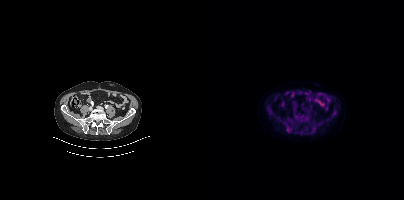
Two-panel axial: CT | PSMA PET, 18F-PSMA tracer. Acquired on Siemens Biograph mCT Flow 20. Slice position z = 27 mm. Coordinates are pixels of the whole 404×200 image, on the PET (right) panel. Small PSMA-avid focus (2 to 4 PET voxels across) near (center x, center y): (288, 128).